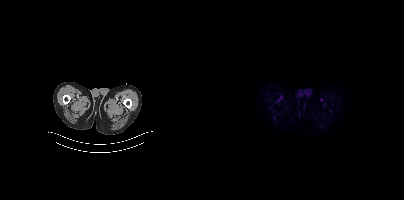
This slice has no annotated PSMA-avid lesion.
modality: PSMA PET/CT | tracer: 18F | view: axial | PET matrix: 200×200